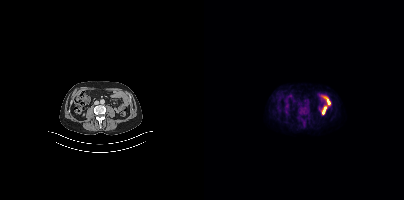
Left: CT. Right: PSMA PET, same axial level, 18F-PSMA tracer. Slice 153 of 413. PET matrix 200×200, 4.1 mm in-plane voxel size. Negative for PSMA-avid disease on this slice.